modality: PSMA PET/CT | tracer: 18F-PSMA | view: axial | PET matrix: 200×200
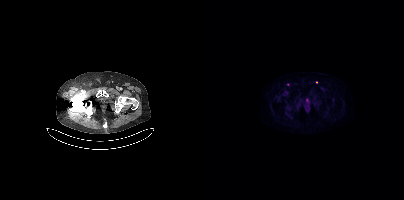
Only PSMA-avid lesion pieces thinner than 2 PET voxels on this slice (not listed).